Left: CT. Right: PSMA PET, same axial level, 68Ga-PSMA tracer. Acquired on Siemens Biograph mCT Flow 20.
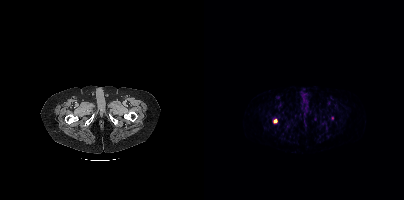
Coordinates are pixels of the whole 404×200 image, on the PET (right) panel. PSMA-avid tumor lesion bounding boxes:
| # | x0 | y0 | x1 | y1 |
|---|---|---|---|---|
| 1 | 273 | 119 | 277 | 123 |